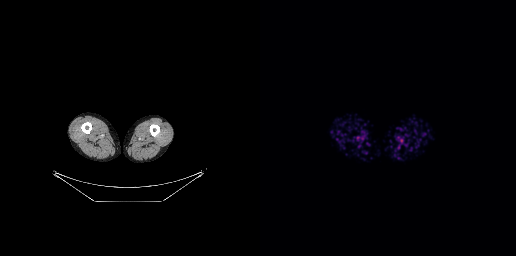
Findings: No tumor lesions annotated on this slice.
Technique: Paired axial CT (left) and PSMA PET (right), 18F tracer. slice position z = -969 mm.